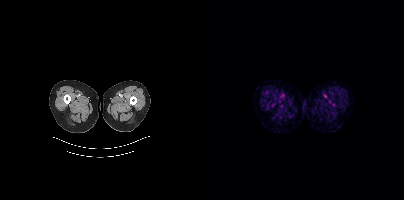
Two-panel axial: CT | PSMA PET, 18F tracer. Acquired on Siemens Biograph mCT Flow 20. Slice position z = -212 mm. PET matrix 200×200, 4.1 mm in-plane voxel size. No tumor lesions annotated on this slice.